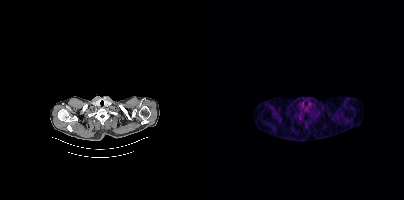
{"modality":"PSMA PET/CT","view":"axial","tracer":"[18F]PSMA-1007","image_size":[404,200],"boxes_on":"pet_panel","coord_format":"x0,y0,x1,y1","psma_avid_lesions":false}